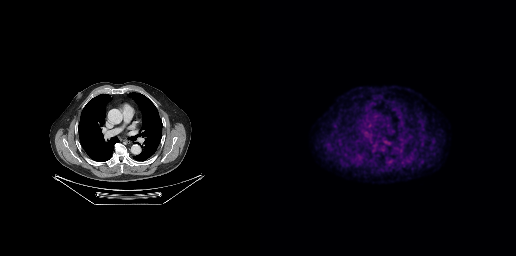
No tumor lesions annotated on this slice.
modality: PSMA PET/CT | tracer: [18F]PSMA-1007 | view: axial | PET matrix: 256×256